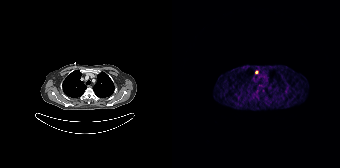
Coordinates are pixels of the whole 340×168 image, on the PET (right) panel. (showing 1 of 2 foci) Small PSMA-avid focus (2 to 4 PET voxels across) near (center x, center y): (256, 72).
modality: PSMA PET/CT | tracer: 68Ga-PSMA | view: axial